Technique: Two-panel axial: CT | PSMA PET, 18F tracer.
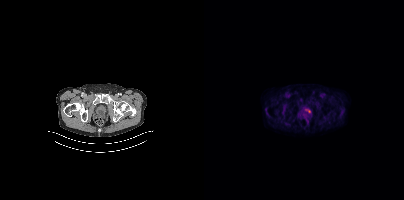
Findings: Coordinates are pixels of the whole 404×200 image, on the PET (right) panel. Small PSMA-avid focus (2 to 4 PET voxels across) near (center x, center y): (309, 111).